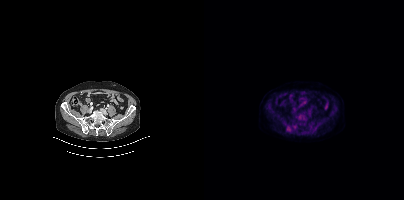
Coordinates are pixels of the whole 404×200 image, on the PET (right) panel. PSMA-avid tumor lesion bounding boxes:
| # | x0 | y0 | x1 | y1 |
|---|---|---|---|---|
| 1 | 286 | 126 | 291 | 131 |
Left: CT. Right: PSMA PET, same axial level, 18F-PSMA tracer. Acquired on Siemens Biograph mCT Flow 20.